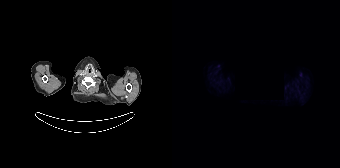
Findings: No PSMA-avid tumor lesions on this slice.
Technique: Two-panel axial: CT | PSMA PET, 18F-PSMA tracer. acquired on Siemens Biograph 64-4R TruePoint. PET matrix 168×168, 4.1 mm in-plane voxel size.
Note: A black rectangle in this scan is a privacy mask, not anatomy.